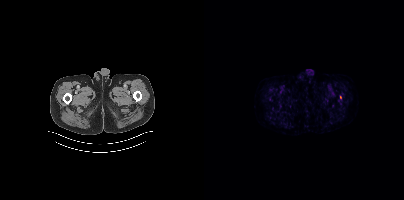
Left: CT. Right: PSMA PET, same axial level, 18F-PSMA tracer. Slice position z = -942 mm. PET matrix 200×200, 4.1 mm in-plane voxel size. Coordinates are pixels of the whole 404×200 image, on the PET (right) panel. Small PSMA-avid focus (2 to 4 PET voxels across) near (center x, center y): (340, 97).